Technique: Two-panel axial: CT | PSMA PET, 18F tracer.
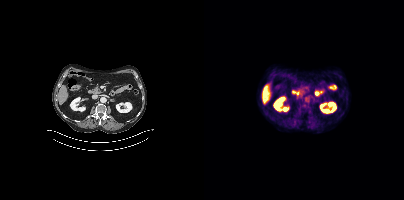
Findings: This slice has no annotated PSMA-avid lesion.